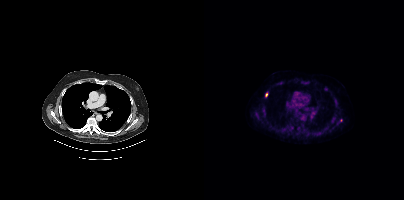
{"image_size":[404,200],"boxes_on":"pet_panel","coord_format":"x0,y0,x1,y1","partial":true,"lesion_bboxes":[],"small_foci_centers":[[266,94],[264,115]],"modality":"PSMA PET/CT","view":"axial","tracer":"18F-PSMA"}